The head region is masked for de-identification. Left: CT. Right: PSMA PET, same axial level, [18F]PSMA-1007 tracer. Slice position z = -921 mm. PET matrix 168×168, 4.1 mm in-plane voxel size.
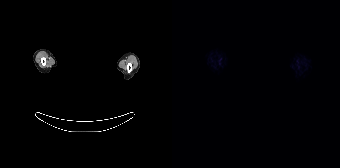
Negative for PSMA-avid disease on this slice.